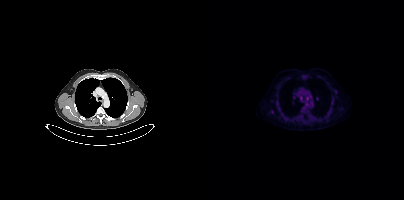
Paired axial CT (left) and PSMA PET (right), [18F]PSMA-1007 tracer. Acquired on Siemens Biograph mCT Flow 20. Slice position z = -1200 mm. PET matrix 200×200, 4.1 mm in-plane voxel size. Coordinates are pixels of the whole 404×200 image, on the PET (right) panel. Small PSMA-avid focus (2 to 4 PET voxels across) near (center x, center y): (307, 98).